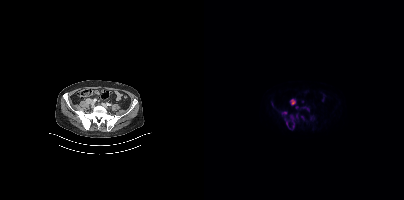
Findings: Coordinates are pixels of the whole 404×200 image, on the PET (right) panel. (showing 7 of 8 foci) PSMA-avid tumor lesion bounding boxes (x1, y1, x2, y2): x1=284 y1=113 x2=298 y2=129; x1=290 y1=99 x2=295 y2=104; x1=310 y1=115 x2=314 y2=119; x1=282 y1=111 x2=287 y2=114; x1=302 y1=106 x2=308 y2=110; x1=301 y1=116 x2=304 y2=120. Small PSMA-avid focus (2 to 4 PET voxels across) near (center x, center y): (278, 110).
Technique: Two-panel axial: CT | PSMA PET, 18F-PSMA tracer. acquired on Siemens Biograph mCT Flow 20.